modality: PSMA PET/CT | tracer: 68Ga-PSMA | view: axial | PET matrix: 256×256
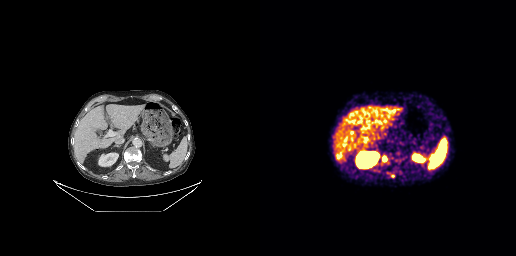
Coordinates are pixels of the whole 516×256 image, on the PET (right) panel. PSMA-avid tumor lesion bounding boxes (x0,y0,x1,y1): [387,172,395,178], [382,156,387,161]. Small PSMA-avid focus (2 to 4 PET voxels across) near (center x, center y): (381, 163).